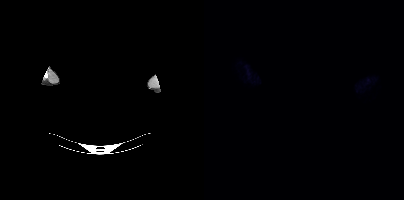
redaction: privacy mask over head | modality: PSMA PET/CT | tracer: 18F-PSMA | view: axial | PET matrix: 200×200
Negative for PSMA-avid disease on this slice.